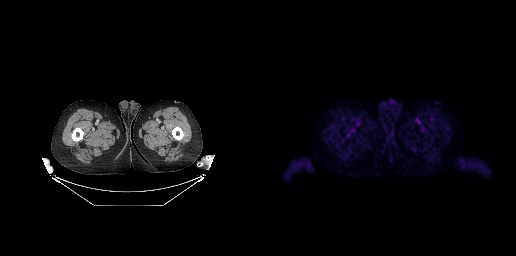
{"modality":"PSMA PET/CT","view":"axial","tracer":"[18F]PSMA-1007","image_size":[516,256],"boxes_on":"pet_panel","coord_format":"x0,y0,x1,y1","psma_avid_lesions":false}